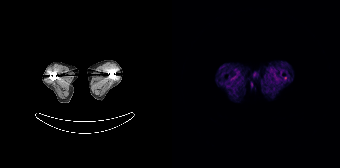
{"modality":"PSMA PET/CT","view":"axial","tracer":"[68Ga]Ga-PSMA-11","image_size":[340,168],"boxes_on":"pet_panel","coord_format":"x0,y0,x1,y1","psma_avid_lesions":false}